- Paired axial CT (left) and PSMA PET (right), 18F tracer
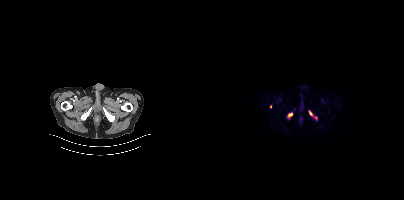
Findings: Coordinates are pixels of the whole 404×200 image, on the PET (right) panel. PSMA-avid tumor lesion bounding boxes (x0,y0,x1,y1): [287,113,292,118]; [309,111,312,115]. Small PSMA-avid foci (2 to 4 PET voxels across) near (center x, center y): (270, 106); (315, 118).